Two-panel axial: CT | PSMA PET, 18F-PSMA tracer. Acquired on GE Discovery 690. Slice 52 of 263. PET matrix 256×256, 2.7 mm in-plane voxel size.
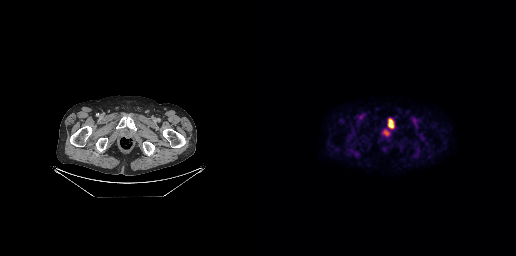
Coordinates are pixels of the whole 516×256 image, on the PET (right) panel. PSMA-avid tumor lesion bounding boxes:
| # | x0 | y0 | x1 | y1 |
|---|---|---|---|---|
| 1 | 388 | 119 | 393 | 128 |